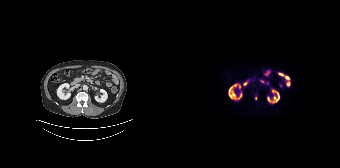
Coordinates are pixels of the whole 340×168 image, on the PET (right) panel. Small PSMA-avid focus (2 to 4 PET voxels across) near (center x, center y): (255, 97).
modality: PSMA PET/CT | tracer: 18F | view: axial